Paired axial CT (left) and PSMA PET (right), [18F]PSMA-1007 tracer. PET matrix 256×256, 2.7 mm in-plane voxel size.
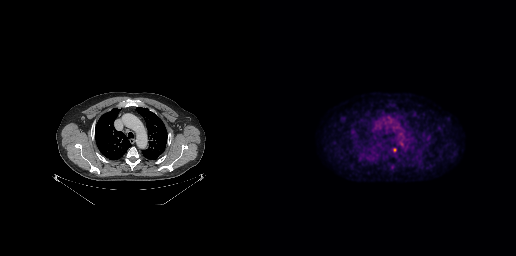
Coordinates are pixels of the whole 516×256 image, on the PET (right) panel. Small PSMA-avid focus (2 to 4 PET voxels across) near (center x, center y): (394, 150).